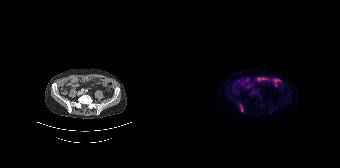
Technique: Left: CT. Right: PSMA PET, same axial level, [18F]PSMA-1007 tracer.
Findings: Coordinates are pixels of the whole 340×168 image, on the PET (right) panel. PSMA-avid tumor lesion bounding box (x0, y0)-(x1, y1): (240, 104)-(243, 111).